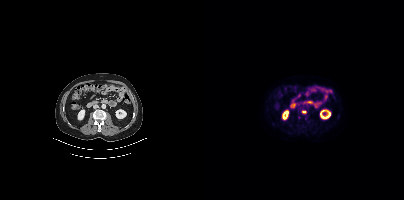
Coordinates are pixels of the whole 404×200 image, on the PET (right) panel. PSMA-avid tumor lesion bounding box (x0,y0,x1,y1): [302,111,306,113].